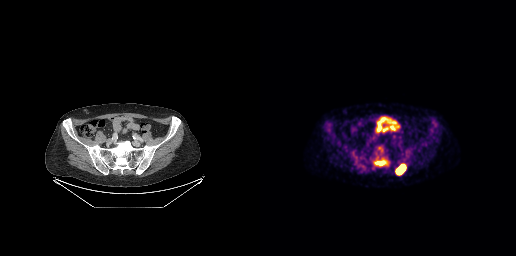
Findings: Coordinates are pixels of the whole 516×256 image, on the PET (right) panel. PSMA-avid tumor lesion bounding boxes (x0,y0,x1,y1): [395,164,406,175] [374,160,386,165].
- Paired axial CT (left) and PSMA PET (right), 18F-PSMA tracer
- acquired on GE Discovery 690
- PET matrix 256×256, 2.7 mm in-plane voxel size